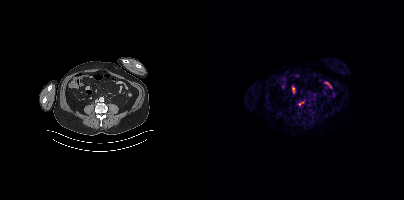
Coordinates are pixels of the whole 404×200 image, on the PET (right) panel. Small PSMA-avid focus (2 to 4 PET voxels across) near (center x, center y): (299, 103).